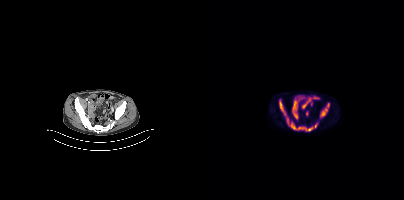
Technique: Two-panel axial: CT | PSMA PET, [18F]PSMA-1007 tracer. acquired on Siemens Biograph mCT Flow 20. slice position z = 48 mm.
Findings: Coordinates are pixels of the whole 404×200 image, on the PET (right) panel. PSMA-avid tumor lesion bounding boxes (x0, y0)-(x1, y1): (279, 100)-(309, 131) / (320, 103)-(329, 118) / (314, 122)-(318, 126).